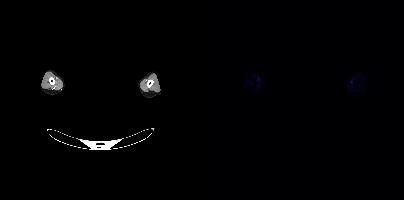
Left: CT. Right: PSMA PET, same axial level, 18F tracer. Slice 425 of 429. An anonymization step blacked out a rectangle over the head in this scan. This slice has no annotated PSMA-avid lesion.